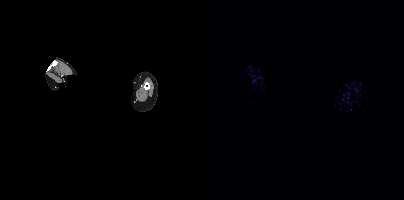
Any black rectangle over the head is a privacy mask, not anatomy.
No PSMA-avid tumor lesions on this slice.